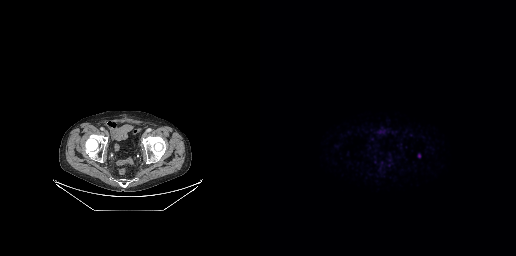
- Left: CT. Right: PSMA PET, same axial level, [68Ga]Ga-PSMA-11 tracer
Findings: Coordinates are pixels of the whole 516×256 image, on the PET (right) panel. Small PSMA-avid focus (2 to 4 PET voxels across) near (center x, center y): (419, 155).